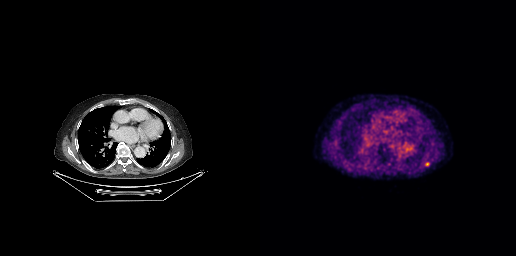
Technique: Left: CT. Right: PSMA PET, same axial level, [18F]PSMA-1007 tracer. slice position z = -409 mm.
Findings: Coordinates are pixels of the whole 516×256 image, on the PET (right) panel. Small PSMA-avid focus (2 to 4 PET voxels across) near (center x, center y): (427, 164).